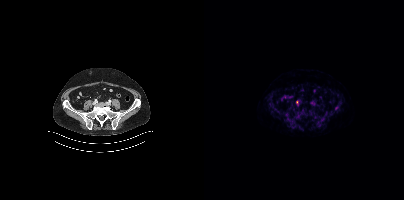
Coordinates are pixels of the whole 404×200 image, on the PET (right) panel. Small PSMA-avid focus (2 to 4 PET voxels across) near (center x, center y): (296, 102). Paired axial CT (left) and PSMA PET (right), [18F]PSMA-1007 tracer. Slice position z = -224 mm. PET matrix 200×200, 4.1 mm in-plane voxel size.